Technique: Paired axial CT (left) and PSMA PET (right), 18F tracer. acquired on Siemens Biograph mCT Flow 20. slice 381 of 429. PET matrix 200×200, 4.1 mm in-plane voxel size.
Note: A rectangular block over the head has been blanked out for de-identification.
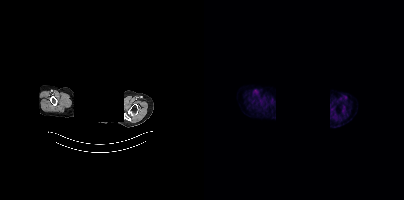
Findings: This slice has no annotated PSMA-avid lesion.